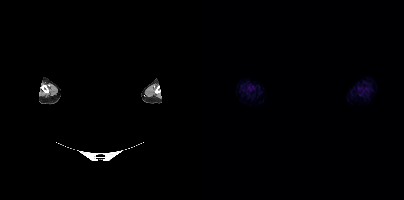
An anonymization step blacked out a rectangle over the head in this scan. Two-panel axial: CT | PSMA PET, 18F tracer. Slice 439 of 448. PET matrix 200×200, 4.1 mm in-plane voxel size. No tumor lesions annotated on this slice.